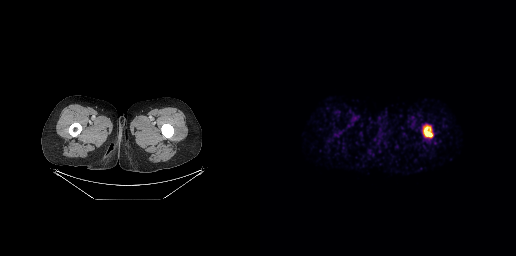
Coordinates are pixels of the whole 516×256 image, on the PET (right) panel. PSMA-avid tumor lesion bounding box (x1, y1, x2, y2): x1=423 y1=125 x2=432 y2=137. Two-panel axial: CT | PSMA PET, 68Ga tracer. Acquired on GE Discovery 690. PET matrix 256×256, 2.7 mm in-plane voxel size.